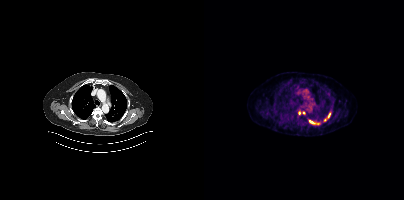
Coordinates are pixels of the whole 404×200 image, on the PET (right) panel. PSMA-avid tumor lesion bounding boxes (x0, y0)-(x1, y1): (324, 112)-(331, 121); (309, 120)-(319, 124). Small PSMA-avid foci (2 to 4 PET voxels across) near (center x, center y): (299, 112); (304, 113).